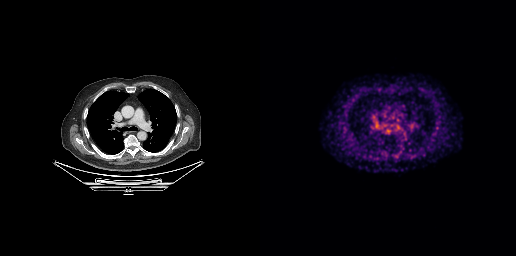
modality: PSMA PET/CT | tracer: [68Ga]Ga-PSMA-11 | view: axial
This slice has no annotated PSMA-avid lesion.